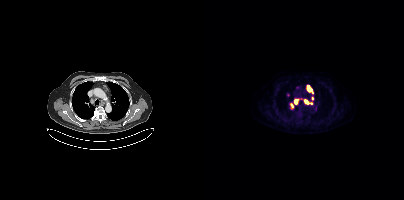
Findings: Coordinates are pixels of the whole 404×200 image, on the PET (right) panel. (showing 2 of 3 foci) PSMA-avid tumor lesion bounding box (x1, y1, x2, y2): x1=304 y1=100 x2=308 y2=103. Small PSMA-avid focus (2 to 4 PET voxels across) near (center x, center y): (295, 101).
Technique: Left: CT. Right: PSMA PET, same axial level, 18F-PSMA tracer. acquired on Siemens Biograph mCT Flow 20. PET matrix 200×200, 4.1 mm in-plane voxel size.